Two-panel axial: CT | PSMA PET, 18F tracer. PET matrix 256×256, 2.7 mm in-plane voxel size.
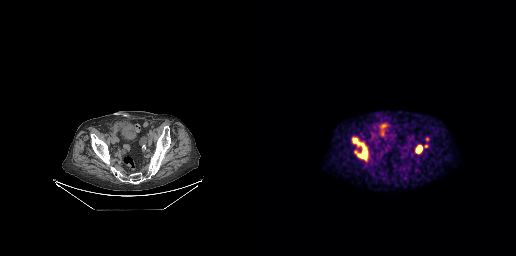
Coordinates are pixels of the whole 516×256 image, on the PET (right) panel. PSMA-avid tumor lesion bounding boxes (partial; 2 more foci not listed):
| # | x0 | y0 | x1 | y1 |
|---|---|---|---|---|
| 1 | 353 | 138 | 367 | 159 |
| 2 | 416 | 145 | 422 | 152 |